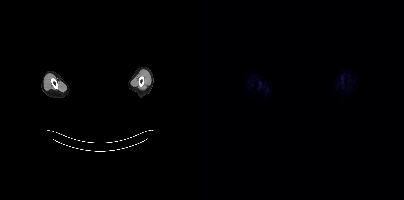
Head region blanked for anonymization (face removed). Left: CT. Right: PSMA PET, same axial level, [18F]PSMA-1007 tracer. PET matrix 200×200, 4.1 mm in-plane voxel size. This slice has no annotated PSMA-avid lesion.